modality: PSMA PET/CT | tracer: 18F | view: axial | deidentification: head region blanked (face removed)
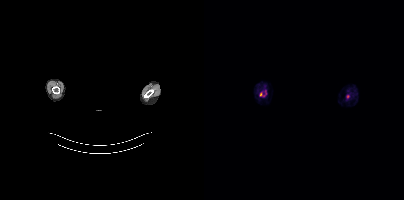
This slice has no annotated PSMA-avid lesion.